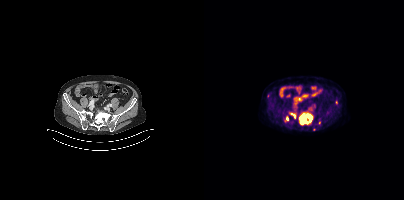
{"modality":"PSMA PET/CT","view":"axial","tracer":"[18F]PSMA-1007","image_size":[404,200],"boxes_on":"pet_panel","coord_format":"x0,y0,x1,y1","lesion_bboxes":[[299,114,313,124],[290,113,296,118],[285,116,288,121]],"small_foci_centers":[[268,96],[336,102],[319,123],[313,129]]}